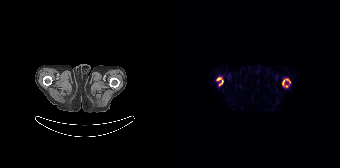
- Two-panel axial: CT | PSMA PET, 18F-PSMA tracer
Findings: Coordinates are pixels of the whole 340×168 image, on the PET (right) panel. PSMA-avid tumor lesion bounding boxes (x1, y1, x2, y2): x1=282 y1=78 x2=290 y2=87; x1=217 y1=77 x2=221 y2=80; x1=219 y1=80 x2=223 y2=85.